Technique: Left: CT. Right: PSMA PET, same axial level, 18F tracer. slice 7 of 299.
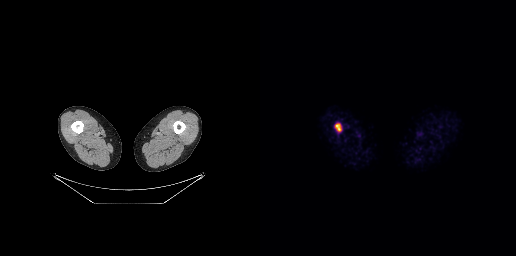
Findings: Coordinates are pixels of the whole 516×256 image, on the PET (right) panel. PSMA-avid tumor lesion bounding box (x0, y0)-(x1, y1): (334, 122)-(342, 132).